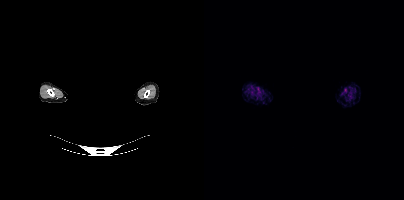
{"modality":"PSMA PET/CT","view":"axial","tracer":"18F","image_size":[404,200],"boxes_on":"pet_panel","coord_format":"x0,y0,x1,y1","redaction":"privacy mask over head","psma_avid_lesions":false}